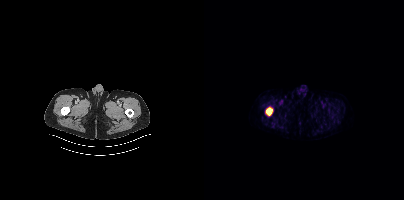
{"modality":"PSMA PET/CT","view":"axial","tracer":"[18F]PSMA-1007","image_size":[404,200],"boxes_on":"pet_panel","coord_format":"x0,y0,x1,y1","lesion_bboxes":[[266,108,272,115]]}